Technique: Paired axial CT (left) and PSMA PET (right), [18F]PSMA-1007 tracer. acquired on Siemens Biograph mCT Flow 20.
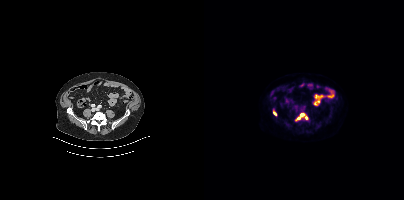
Findings: Coordinates are pixels of the whole 404×200 image, on the PET (right) panel. PSMA-avid tumor lesion bounding box (x0, y0)-(x1, y1): (296, 113)-(304, 120). Small PSMA-avid foci (2 to 4 PET voxels across) near (center x, center y): (306, 117) / (274, 113).